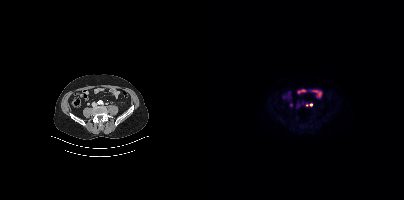
{"modality":"PSMA PET/CT","view":"axial","tracer":"18F","image_size":[404,200],"boxes_on":"pet_panel","coord_format":"x0,y0,x1,y1","lesion_bboxes":[],"small_foci_centers":[[311,104],[306,104]]}